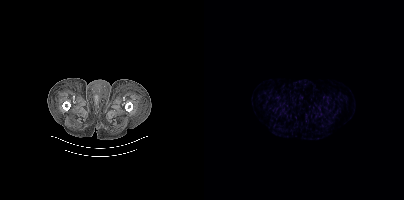
Findings: No PSMA-avid tumor lesions on this slice.
Technique: Left: CT. Right: PSMA PET, same axial level, 18F-PSMA tracer. slice 13 of 344. PET matrix 200×200, 4.1 mm in-plane voxel size.